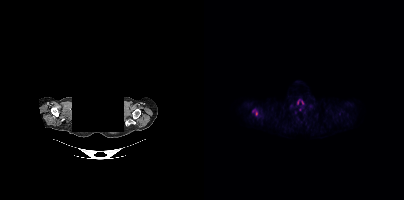
Facial anatomy redacted by setting a rectangular region of the head to black.
Coordinates are pixels of the whole 404×200 image, on the PET (right) panel. (showing 1 of 2 foci) PSMA-avid tumor lesion bounding box (x1, y1, x2, y2): x1=253 y1=110 x2=257 y2=115.